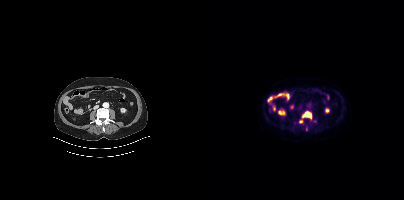
Technique: Paired axial CT (left) and PSMA PET (right), 18F tracer. slice 155 of 407. PET matrix 200×200, 4.1 mm in-plane voxel size.
Findings: Coordinates are pixels of the whole 404×200 image, on the PET (right) panel. (showing 2 of 3 foci) PSMA-avid tumor lesion bounding boxes (x0, y0)-(x1, y1): (302, 111)-(316, 122); (299, 120)-(303, 124).